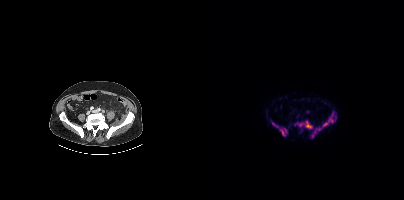
Coordinates are pixels of the whole 404×200 image, on the PET (right) panel. PSMA-avid tumor lesion bounding boxes (x0,y0,x1,y1): [311,111,336,138]; [295,120,311,128]; [272,122,284,135]. Small PSMA-avid focus (2 to 4 PET voxels across) near (center x, center y): (285, 130).